modality: PSMA PET/CT | tracer: [68Ga]Ga-PSMA-11 | view: axial | PET matrix: 256×256
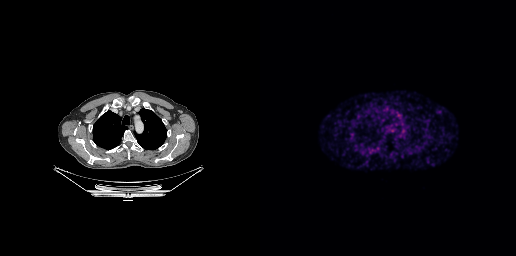
No tumor lesions annotated on this slice.